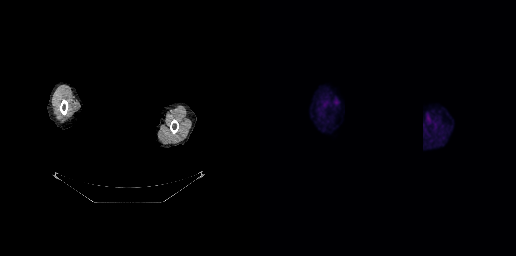
{"modality":"PSMA PET/CT","view":"axial","tracer":"18F","image_size":[516,256],"boxes_on":"pet_panel","coord_format":"x0,y0,x1,y1","psma_avid_lesions":false,"de-identification":"head region blacked out before release"}